modality: PSMA PET/CT | tracer: 18F-PSMA | view: axial
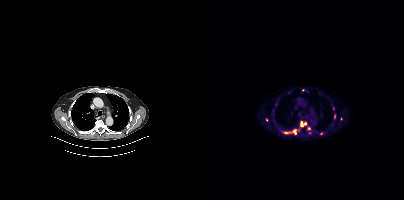
Coordinates are pixels of the whole 404×200 image, on the PET (right) panel. (showing 7 of 10 foci) PSMA-avid tumor lesion bounding boxes (x0, y0)-(x1, y1): (283, 131)-(290, 134); (301, 122)-(303, 126). Small PSMA-avid foci (2 to 4 PET voxels across) near (center x, center y): (295, 131); (334, 116); (266, 120); (305, 123); (302, 89).